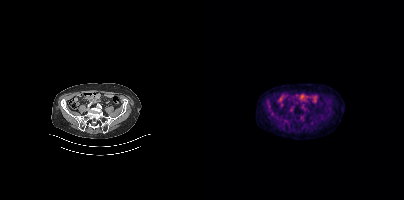
{"modality":"PSMA PET/CT","view":"axial","tracer":"18F","image_size":[404,200],"boxes_on":"pet_panel","coord_format":"x0,y0,x1,y1","psma_avid_lesions":false}